Technique: Left: CT. Right: PSMA PET, same axial level, [18F]PSMA-1007 tracer. acquired on Siemens Biograph mCT Flow 20.
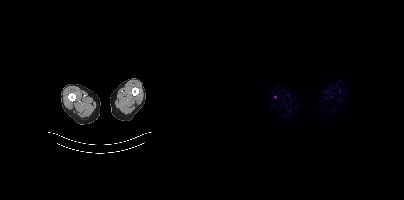
Findings: Only PSMA-avid lesion pieces thinner than 2 PET voxels on this slice (not listed).